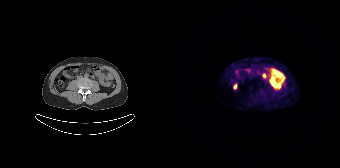
Technique: Two-panel axial: CT | PSMA PET, [68Ga]Ga-PSMA-11 tracer. slice 81 of 195.
Findings: Negative for PSMA-avid disease on this slice.